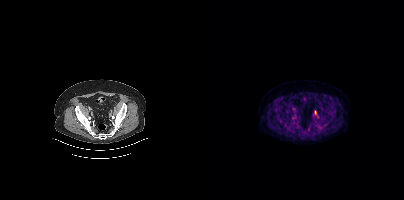
{"modality":"PSMA PET/CT","view":"axial","tracer":"[18F]PSMA-1007","image_size":[404,200],"boxes_on":"pet_panel","coord_format":"x0,y0,x1,y1","lesion_bboxes":[[314,110,316,114]]}